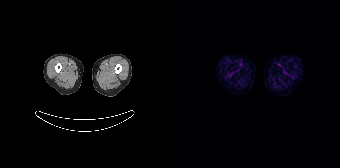
- Two-panel axial: CT | PSMA PET, [68Ga]Ga-PSMA-11 tracer
- acquired on Siemens Biograph 64-4R TruePoint
- slice 22 of 195
Findings: No PSMA-avid tumor lesions on this slice.